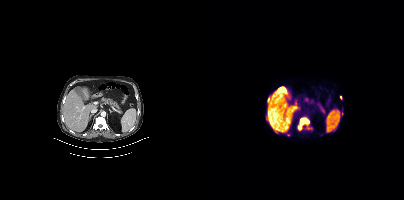
Coordinates are pixels of the whole 404×200 image, on the PET (right) panel. (showing 3 of 4 foci) PSMA-avid tumor lesion bounding boxes (x1, y1, x2, y2): x1=298 y1=118 x2=309 y2=129; x1=268 y1=98 x2=270 y2=102. Small PSMA-avid focus (2 to 4 PET voxels across) near (center x, center y): (340, 97).